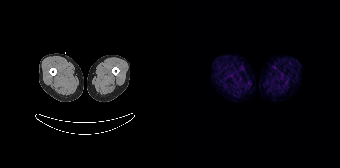
Two-panel axial: CT | PSMA PET, 68Ga tracer. Acquired on Siemens Biograph 64-4R TruePoint. Slice 14 of 195. No tumor lesions annotated on this slice.